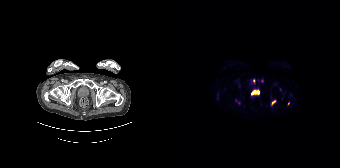
Two-panel axial: CT | PSMA PET, 18F-PSMA tracer. Coordinates are pixels of the whole 340×168 image, on the PET (right) panel. (showing 3 of 6 foci) PSMA-avid tumor lesion bounding box (x1, y1, x2, y2): x1=271 y1=100 x2=275 y2=105. Small PSMA-avid foci (2 to 4 PET voxels across) near (center x, center y): (253, 80) / (288, 103).